Two-panel axial: CT | PSMA PET, 18F tracer. Acquired on GE Discovery 690. Slice 223 of 263. PET matrix 256×256, 2.7 mm in-plane voxel size.
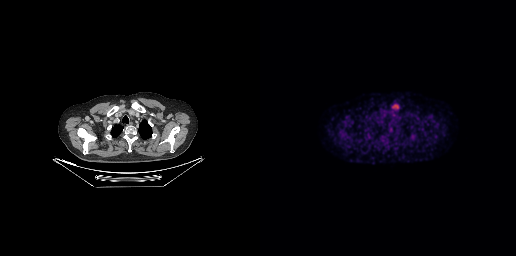
Coordinates are pixels of the whole 516×256 image, on the PET (right) panel. PSMA-avid tumor lesion bounding box (x0, y0)-(x1, y1): (392, 104)-(398, 108).